Left: CT. Right: PSMA PET, same axial level, 18F tracer. Slice 83 of 466.
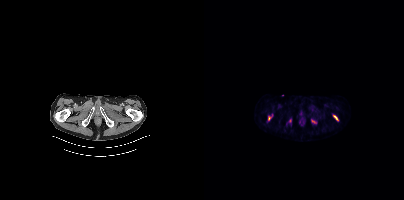
Coordinates are pixels of the whole 404×200 image, on the PET (right) panel. PSMA-avid tumor lesion bounding boxes (partial; 1 more focus not listed):
| # | x0 | y0 | x1 | y1 |
|---|---|---|---|---|
| 1 | 333 | 115 | 338 | 120 |
| 2 | 311 | 120 | 316 | 123 |
Small PSMA-avid focus (2 to 4 PET voxels across) near (center x, center y): (269, 116).